Privacy masking, with the pixels inside a rectangle set to black.
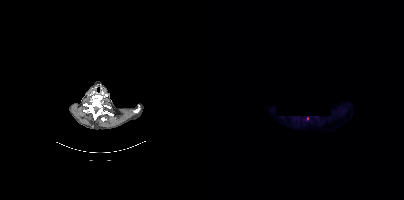
Coordinates are pixels of the whole 404×200 image, on the PET (right) panel. Small PSMA-avid focus (2 to 4 PET voxels across) near (center x, center y): (307, 118).